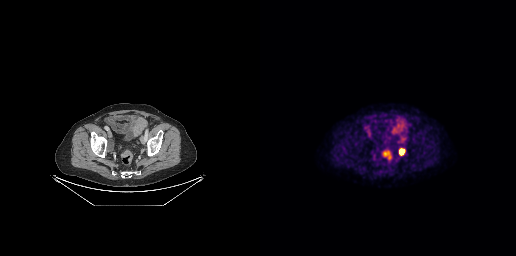
Findings: Coordinates are pixels of the whole 516×256 image, on the PET (right) panel. PSMA-avid tumor lesion bounding box (x0, y0)-(x1, y1): (400, 149)-(404, 154).
- Paired axial CT (left) and PSMA PET (right), 18F tracer
- acquired on GE Discovery 690
- PET matrix 256×256, 2.7 mm in-plane voxel size